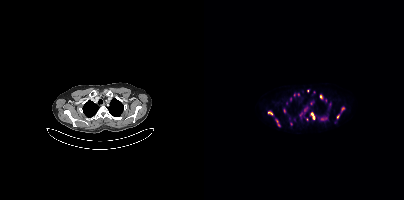
Coordinates are pixels of the whole 404×200 image, on the PET (right) panel. (showing 14 of 16 foci) PSMA-avid tumor lesion bounding boxes (x0, y0)-(x1, y1): (310, 113)-(315, 119) / (320, 117)-(327, 120) / (341, 106)-(345, 112) / (276, 120)-(279, 126) / (268, 112)-(272, 115). Small PSMA-avid foci (2 to 4 PET voxels across) near (center x, center y): (321, 96) / (311, 103) / (284, 110) / (330, 104) / (291, 124) / (298, 94) / (337, 117) / (307, 90) / (307, 118).
modality: PSMA PET/CT | tracer: 18F | view: axial